Paired axial CT (left) and PSMA PET (right), [18F]PSMA-1007 tracer. Slice position z = -1398 mm.
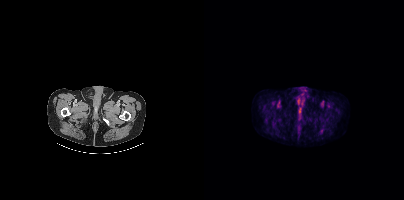
Negative for PSMA-avid disease on this slice.